Paired axial CT (left) and PSMA PET (right), 18F-PSMA tracer. Slice position z = -1252 mm.
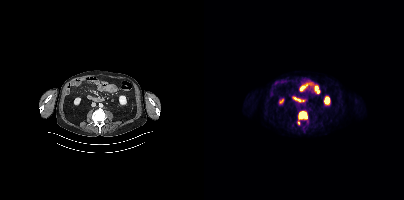
Coordinates are pixels of the whole 404×200 image, on the PET (right) panel. PSMA-avid tumor lesion bounding boxes:
| # | x0 | y0 | x1 | y1 |
|---|---|---|---|---|
| 1 | 299 | 111 | 307 | 118 |
Small PSMA-avid focus (2 to 4 PET voxels across) near (center x, center y): (298, 122).